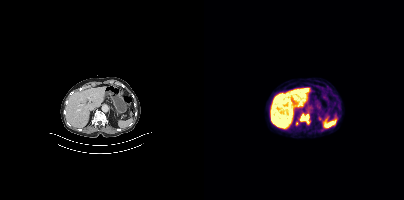
Coordinates are pixels of the whole 404×200 image, on the PET (right) panel. PSMA-avid tumor lesion bounding box (x0,y0,x1,y1): [300,114,308,122]. Small PSMA-avid focus (2 to 4 PET voxels across) near (center x, center y): (297, 123).
modality: PSMA PET/CT | tracer: [18F]PSMA-1007 | view: axial | PET matrix: 200×200